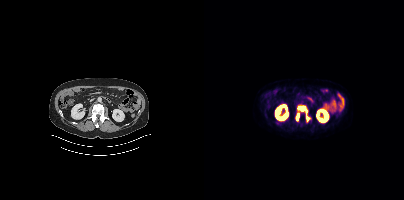
{"modality":"PSMA PET/CT","view":"axial","tracer":"18F","image_size":[404,200],"boxes_on":"pet_panel","coord_format":"x0,y0,x1,y1","lesion_bboxes":[[297,106,309,121],[296,113,299,120]]}